Two-panel axial: CT | PSMA PET, [68Ga]Ga-PSMA-11 tracer. Slice 116 of 409. PET matrix 200×200, 4.1 mm in-plane voxel size.
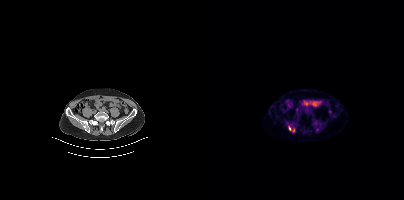
Coordinates are pixels of the whole 404×200 image, on the PET (right) panel. PSMA-avid tumor lesion bounding boxes:
| # | x0 | y0 | x1 | y1 |
|---|---|---|---|---|
| 1 | 289 | 126 | 291 | 130 |
Small PSMA-avid focus (2 to 4 PET voxels across) near (center x, center y): (293, 130).